modality: PSMA PET/CT | tracer: 18F | view: axial | PET matrix: 200×200
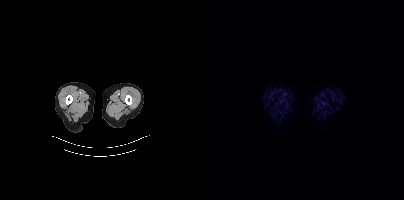
This slice has no annotated PSMA-avid lesion.